- Left: CT. Right: PSMA PET, same axial level, 18F-PSMA tracer
- slice 112 of 407
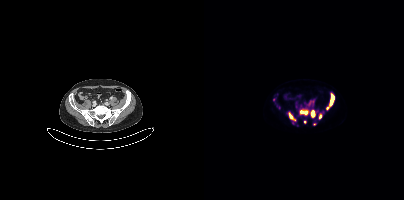
Findings: Coordinates are pixels of the whole 404×200 image, on the PET (right) panel. (showing 7 of 10 foci) PSMA-avid tumor lesion bounding boxes (x1, y1, x2, y2): x1=299 y1=109 x2=308 y2=115 | x1=290 y1=114 x2=296 y2=121 | x1=330 y1=93 x2=333 y2=104 | x1=311 y1=110 x2=315 y2=116 | x1=319 y1=113 x2=321 y2=119. Small PSMA-avid foci (2 to 4 PET voxels across) near (center x, center y): (305, 121) | (273, 99).